modality: PSMA PET/CT | tracer: 18F-PSMA | view: axial
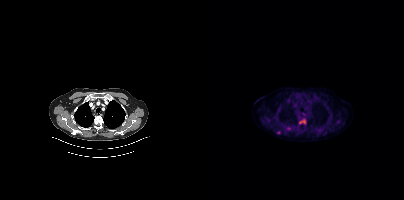
Coordinates are pixels of the whole 404×200 image, on the PET (right) panel. PSMA-avid tumor lesion bounding box (x1, y1, x2, y2): x1=299 y1=119 x2=305 y2=124. Small PSMA-avid foci (2 to 4 PET voxels across) near (center x, center y): (278, 132); (288, 127).